modality: PSMA PET/CT | tracer: [68Ga]Ga-PSMA-11 | view: axial
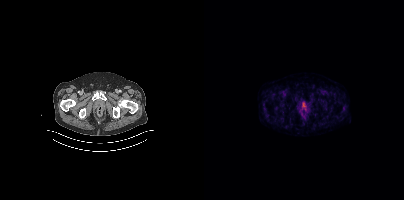
This slice has no annotated PSMA-avid lesion.